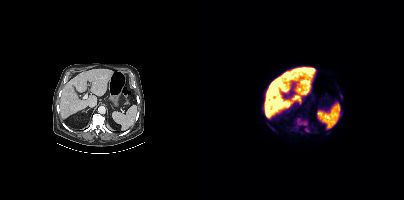
Coordinates are pixels of the whole 404×200 image, on the PET (right) panel. PSMA-avid tumor lesion bounding boxes (partial; 1 more focus not listed):
| # | x0 | y0 | x1 | y1 |
|---|---|---|---|---|
| 1 | 294 | 118 | 310 | 132 |
| 2 | 268 | 124 | 274 | 130 |
Paired axial CT (left) and PSMA PET (right), 18F-PSMA tracer. Slice 227 of 423.